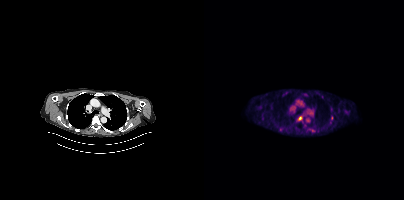
Coordinates are pixels of the whole 404×200 image, on the PET (right) panel. (showing 4 of 5 foci) PSMA-avid tumor lesion bounding box (x0, y0)-(x1, y1): (298, 116)-(302, 120). Small PSMA-avid foci (2 to 4 PET voxels across) near (center x, center y): (331, 118); (283, 94); (280, 129). Two-panel axial: CT | PSMA PET, [18F]PSMA-1007 tracer. Slice 295 of 421. PET matrix 200×200, 4.1 mm in-plane voxel size.